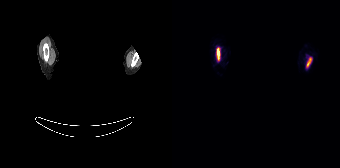
{"modality":"PSMA PET/CT","view":"axial","tracer":"18F","image_size":[340,168],"boxes_on":"pet_panel","coord_format":"x0,y0,x1,y1","lesion_bboxes":[[217,48,219,60],[306,57,311,66]],"deidentification":"head region blacked out before release"}